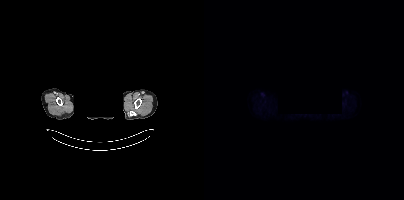
An anonymization step blacked out a rectangle over the head in this scan. Left: CT. Right: PSMA PET, same axial level, 18F-PSMA tracer. Slice 363 of 403. PET matrix 200×200, 4.1 mm in-plane voxel size. No tumor lesions annotated on this slice.